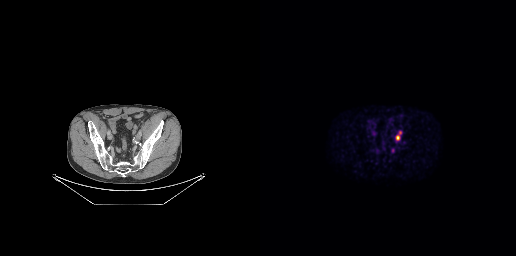
Two-panel axial: CT | PSMA PET, 18F tracer. Coordinates are pixels of the whole 516×256 image, on the PET (right) panel. PSMA-avid tumor lesion bounding boxes (x0,y0,x1,y1): [396,131,401,140], [391,148,394,152].